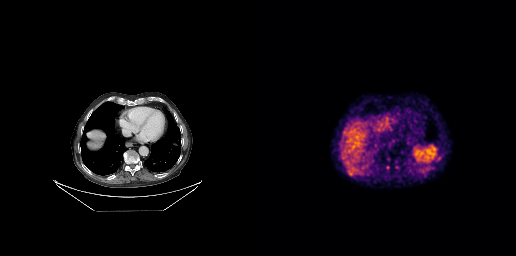
Coordinates are pixels of the whole 516×256 image, on the PET (right) panel. PSMA-avid tumor lesion bounding boxes (x0,y0,x1,y1): [437,156,441,160] [348,172,352,175]. Small PSMA-avid focus (2 to 4 PET voxels across) near (center x, center y): (387, 167).